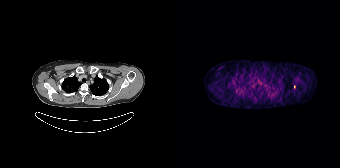
Only PSMA-avid lesion pieces thinner than 2 PET voxels on this slice (not listed).